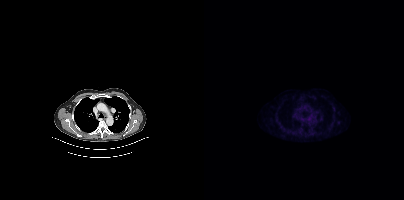
modality: PSMA PET/CT | tracer: 18F | view: axial
Negative for PSMA-avid disease on this slice.